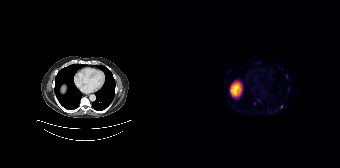
Coordinates are pixels of the whole 340×168 image, on the PET (right) panel. (showing 3 of 5 foci) Small PSMA-avid foci (2 to 4 PET voxels across) near (center x, center y): (286, 76); (254, 103); (281, 106).